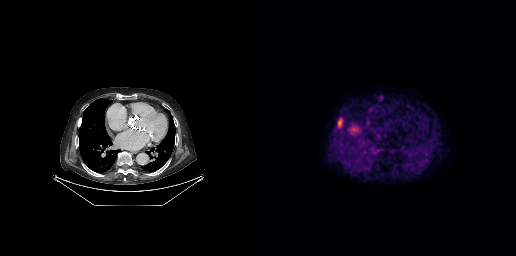
Coordinates are pixels of the whole 516×256 image, on the PET (right) panel. PSMA-avid tumor lesion bounding boxes (x0,y0,x1,y1): [338,118,342,127]; [379,95,383,100].